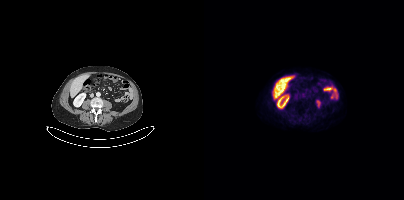
Two-panel axial: CT | PSMA PET, 18F-PSMA tracer. Acquired on Siemens Biograph mCT Flow 20. PET matrix 200×200, 4.1 mm in-plane voxel size. This slice has no annotated PSMA-avid lesion.